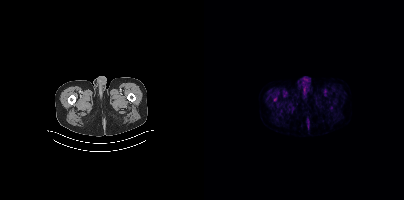
{"modality":"PSMA PET/CT","view":"axial","tracer":"[18F]PSMA-1007","image_size":[404,200],"boxes_on":"pet_panel","coord_format":"x0,y0,x1,y1","lesion_bboxes":[],"small_foci_centers":[[275,98]]}